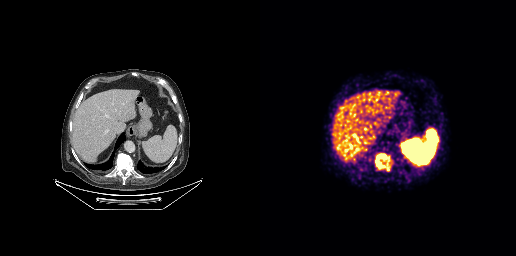
{"modality":"PSMA PET/CT","view":"axial","tracer":"[68Ga]Ga-PSMA-11","image_size":[516,256],"boxes_on":"pet_panel","coord_format":"x0,y0,x1,y1","lesion_bboxes":[[375,153,390,170]]}